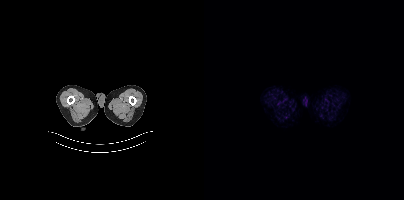
- Paired axial CT (left) and PSMA PET (right), [18F]PSMA-1007 tracer
Findings: No tumor lesions annotated on this slice.